- Paired axial CT (left) and PSMA PET (right), 68Ga tracer
- slice 135 of 263
- PET matrix 256×256, 2.7 mm in-plane voxel size
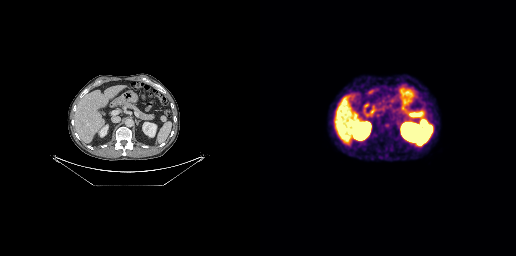
Findings: Coordinates are pixels of the whole 516×256 image, on the PET (right) panel. PSMA-avid tumor lesion bounding box (x1, y1, x2, y2): x1=421 y1=119 x2=427 y2=124.